modality: PSMA PET/CT | tracer: 18F-PSMA | view: axial | PET matrix: 200×200
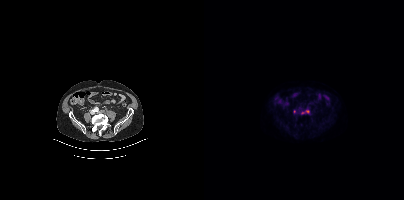
Coordinates are pixels of the whole 404×200 image, on the PET (right) panel. PSMA-avid tumor lesion bounding box (x0, y0)-(x1, y1): (302, 109)-(309, 114). Small PSMA-avid focus (2 to 4 PET voxels across) near (center x, center y): (294, 111).